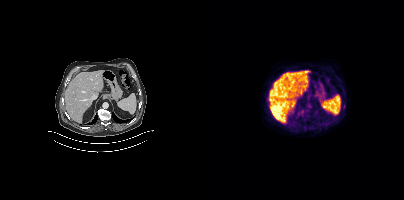
Left: CT. Right: PSMA PET, same axial level, 18F-PSMA tracer. Acquired on Siemens Biograph mCT Flow 20. Slice 230 of 411. Only PSMA-avid lesion pieces thinner than 2 PET voxels on this slice (not listed).